modality: PSMA PET/CT | tracer: 18F | view: axial
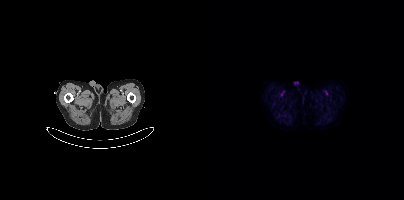
Negative for PSMA-avid disease on this slice.